- Paired axial CT (left) and PSMA PET (right), 18F tracer
- PET matrix 200×200, 4.1 mm in-plane voxel size
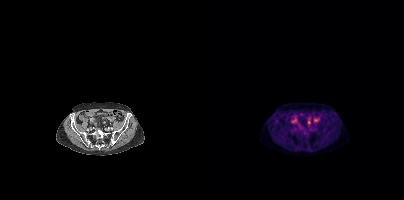
Findings: No PSMA-avid tumor lesions on this slice.